Left: CT. Right: PSMA PET, same axial level, 18F tracer.
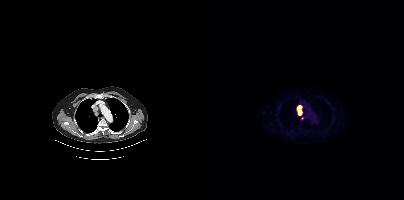
Coordinates are pixels of the whole 404×200 image, on the PET (right) panel. Small PSMA-avid foci (2 to 4 PET voxels across) near (center x, center y): (300, 112); (302, 118).